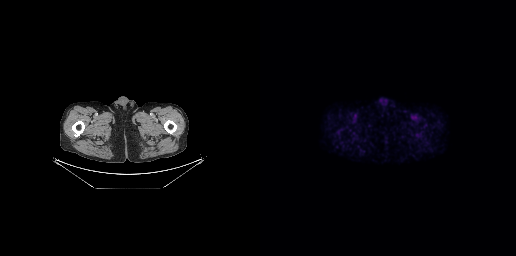
- Left: CT. Right: PSMA PET, same axial level, 18F-PSMA tracer
- slice position z = -717 mm
Findings: No PSMA-avid tumor lesions on this slice.